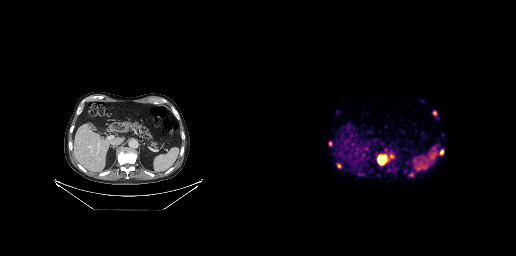
Coordinates are pixels of the whole 516×256 image, on the PET (right) panel. PSMA-avid tumor lesion bounding boxes (x0,y0,x1,y1): [378,156,385,163], [337,163,341,168], [439,149,443,154], [389,154,393,157], [358,174,362,175]. Small PSMA-avid foci (2 to 4 PET voxels across) near (center x, center y): (330, 143), (434, 112), (411, 174).